Paired axial CT (left) and PSMA PET (right), 18F tracer.
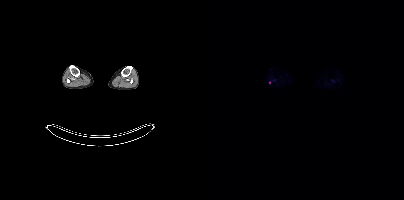
Coordinates are pixels of the whole 404×200 image, on the PET (right) panel. Small PSMA-avid focus (2 to 4 PET voxels across) near (center x, center y): (269, 82).